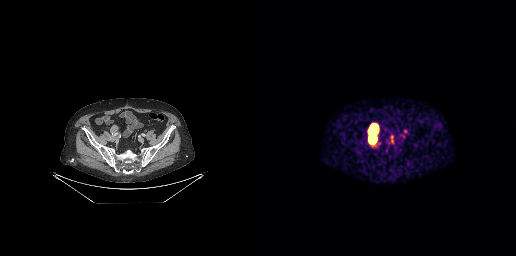
Coordinates are pixels of the whole 516×256 image, on the PET (right) panel. PSMA-avid tumor lesion bounding box (x0,y0,x1,y1): [370,125,376,142].
modality: PSMA PET/CT | tracer: 68Ga | view: axial